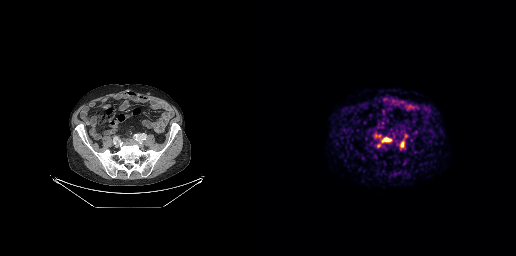
Coordinates are pixels of the whole 516×256 image, on the PET (right) panel. PSMA-avid tumor lesion bounding boxes (x0, y0)-(x1, y1): (384, 138)-(391, 142) | (401, 141)-(404, 146) | (376, 143)-(380, 147) | (404, 134)-(407, 139). Small PSMA-avid focus (2 to 4 PET voxels across) near (center x, center y): (381, 142).
modality: PSMA PET/CT | tracer: [68Ga]Ga-PSMA-11 | view: axial | PET matrix: 256×256